modality: PSMA PET/CT | tracer: 18F | view: axial
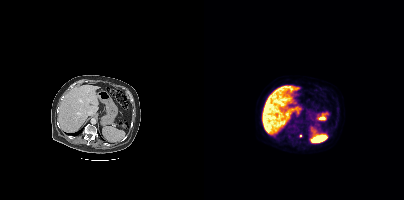
Coordinates are pixels of the whole 404×200 image, on the PET (right) panel. Small PSMA-avid focus (2 to 4 PET voxels across) near (center x, center y): (300, 135).